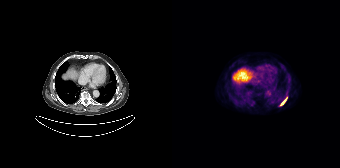
Coordinates are pixels of the whole 340×168 image, on the PET (right) panel. PSMA-avid tumor lesion bounding box (x0,y0,x1,y1): [280,96,287,106].
modality: PSMA PET/CT | tracer: 18F-PSMA | view: axial